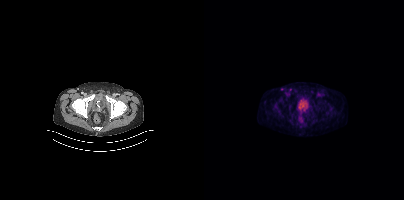
modality: PSMA PET/CT | tracer: [18F]PSMA-1007 | view: axial
Only PSMA-avid lesion pieces thinner than 2 PET voxels on this slice (not listed).